modality: PSMA PET/CT | tracer: 18F | view: axial | PET matrix: 200×200
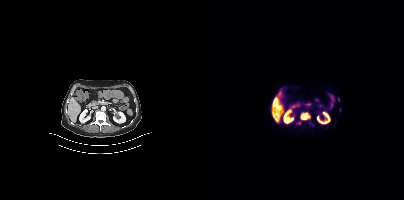
Coordinates are pixels of the whole 404×200 image, on the PET (right) panel. (showing 2 of 3 foci) PSMA-avid tumor lesion bounding boxes (x0,y0,x1,y1): [301,113,310,119], [273,100,277,105].